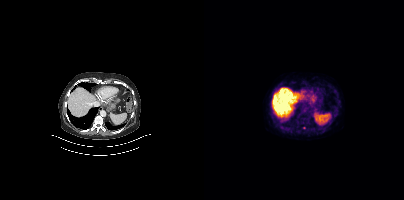
Two-panel axial: CT | PSMA PET, 18F-PSMA tracer. Slice position z = -600 mm. PET matrix 200×200, 4.1 mm in-plane voxel size. Coordinates are pixels of the whole 404×200 image, on the PET (right) panel. Small PSMA-avid focus (2 to 4 PET voxels across) near (center x, center y): (304, 127).